Paired axial CT (left) and PSMA PET (right), 18F tracer. Acquired on Siemens Biograph mCT Flow 20.
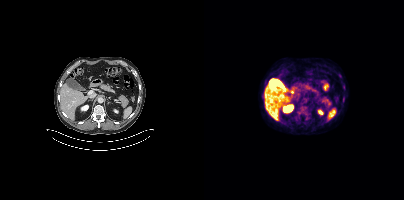
Negative for PSMA-avid disease on this slice.